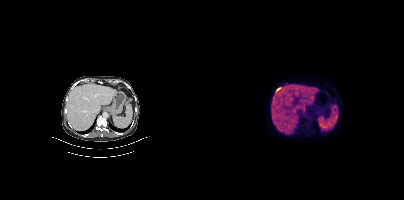
No PSMA-avid tumor lesions on this slice.